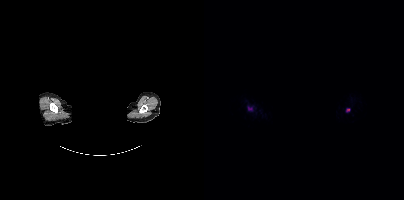
- Paired axial CT (left) and PSMA PET (right), 18F-PSMA tracer
- acquired on Siemens Biograph mCT Flow 20
- de-identified by setting a box covering the face to black before release
Findings: Coordinates are pixels of the whole 404×200 image, on the PET (right) panel. PSMA-avid tumor lesion bounding box (x0,y0,x1,y1): [248,107,252,110]. Small PSMA-avid focus (2 to 4 PET voxels across) near (center x, center y): (347, 110).